Paired axial CT (left) and PSMA PET (right), [18F]PSMA-1007 tracer. Slice position z = -280 mm.
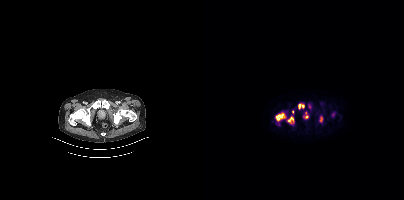
Coordinates are pixels of the whole 404×200 image, on the PET (right) panel. (showing 7 of 8 foci) PSMA-avid tumor lesion bounding boxes (x0, y0)-(x1, y1): (276, 113)-(284, 120); (288, 117)-(294, 123); (299, 104)-(304, 108); (320, 116)-(322, 121). Small PSMA-avid foci (2 to 4 PET voxels across) near (center x, center y): (306, 117); (309, 106); (292, 111).